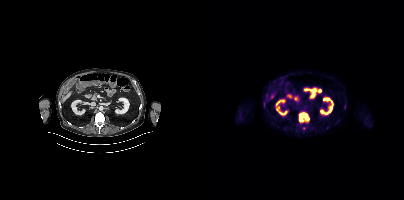
Coordinates are pixels of the whole 404×200 image, on the PET (right) panel. PSMA-avid tumor lesion bounding box (x1, y1, x2, y2): x1=299 y1=112 x2=309 y2=121. Small PSMA-avid focus (2 to 4 PET voxels across) near (center x, center y): (304, 128). Paired axial CT (left) and PSMA PET (right), 18F tracer. Acquired on Siemens Biograph mCT Flow 20. Slice 162 of 401.